Technique: Left: CT. Right: PSMA PET, same axial level, 18F tracer. acquired on Siemens Biograph mCT Flow 20. slice position z = -602 mm. PET matrix 200×200, 4.1 mm in-plane voxel size.
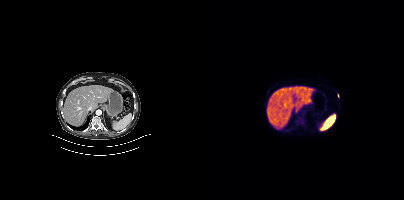
Findings: Only PSMA-avid lesion pieces thinner than 2 PET voxels on this slice (not listed).